- Paired axial CT (left) and PSMA PET (right), 18F tracer
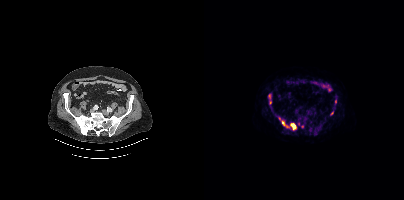
Findings: Coordinates are pixels of the whole 404×200 image, on the PET (right) panel. (showing 8 of 9 foci) PSMA-avid tumor lesion bounding boxes (x1, y1, x2, y2): x1=290 y1=123 x2=296 y2=130 / x1=282 y1=120 x2=289 y2=127. Small PSMA-avid foci (2 to 4 PET voxels across) near (center x, center y): (332, 113) / (335, 101) / (269, 96) / (279, 118) / (270, 102) / (302, 126).